- Paired axial CT (left) and PSMA PET (right), [18F]PSMA-1007 tracer
- acquired on Siemens Biograph mCT Flow 20
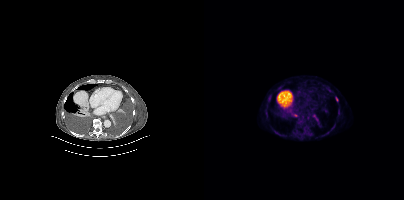
Findings: Coordinates are pixels of the whole 404×200 image, on the PET (right) panel. PSMA-avid tumor lesion bounding boxes (x0, y0)-(x1, y1): (312, 114)-(318, 121) / (291, 112)-(297, 116) / (307, 133)-(311, 136) / (336, 97)-(338, 101). Small PSMA-avid focus (2 to 4 PET voxels across) near (center x, center y): (303, 127).